modality: PSMA PET/CT | tracer: [18F]PSMA-1007 | view: axial
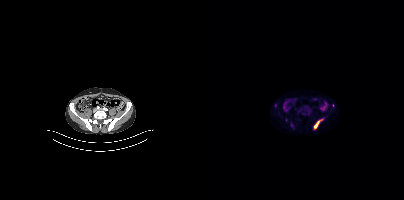
Coordinates are pixels of the whole 404×200 image, on the PET (right) panel. PSMA-avid tumor lesion bounding box (x0, y0)-(x1, y1): (314, 119)-(322, 128).